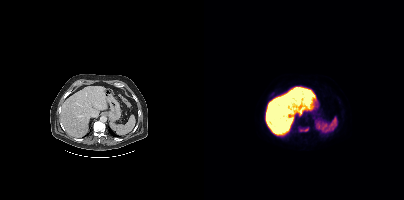
Two-panel axial: CT | PSMA PET, 18F-PSMA tracer. Slice position z = -1114 mm. PET matrix 200×200, 4.1 mm in-plane voxel size. Coordinates are pixels of the whole 404×200 image, on the PET (right) panel. (showing 1 of 2 foci) Small PSMA-avid focus (2 to 4 PET voxels across) near (center x, center y): (306, 129).